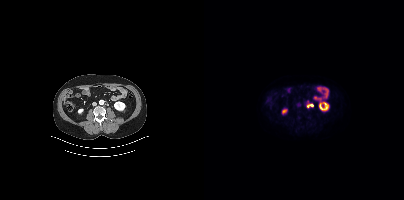
- Two-panel axial: CT | PSMA PET, [18F]PSMA-1007 tracer
- acquired on Siemens Biograph mCT Flow 20
- PET matrix 200×200, 4.1 mm in-plane voxel size
Findings: Coordinates are pixels of the whole 404×200 image, on the PET (right) panel. PSMA-avid tumor lesion bounding box (x0, y0)-(x1, y1): (307, 104)-(313, 107).